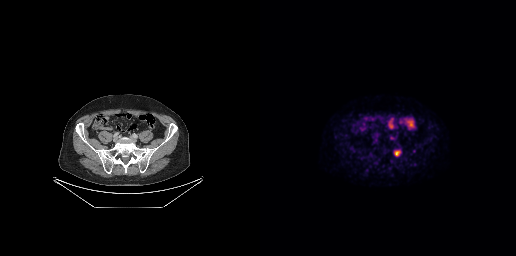
{"modality":"PSMA PET/CT","view":"axial","tracer":"[18F]PSMA-1007","image_size":[516,256],"boxes_on":"pet_panel","coord_format":"x0,y0,x1,y1","lesion_bboxes":[[394,150,400,155],[389,135,394,140]]}